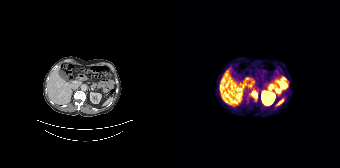
Coordinates are pixels of the whole 340×168 image, on the PET (right) panel. PSMA-avid tumor lesion bounding box (x0,y0,x1,y1): [251,92,256,98]. Left: CT. Right: PSMA PET, same axial level, [68Ga]Ga-PSMA-11 tracer. PET matrix 168×168, 4.1 mm in-plane voxel size.